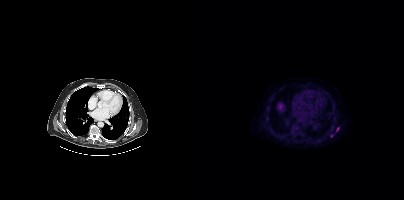
modality: PSMA PET/CT | tracer: [18F]PSMA-1007 | view: axial
Coordinates are pixels of the whole 404×200 image, on the PET (right) panel. Small PSMA-avid focus (2 to 4 PET voxels across) near (center x, center y): (337, 129).